Technique: Two-panel axial: CT | PSMA PET, 68Ga-PSMA tracer. acquired on GE Discovery 690. slice 253 of 263. PET matrix 256×256, 2.7 mm in-plane voxel size.
Note: A rectangle over the head was blacked out to remove identifiable facial features.
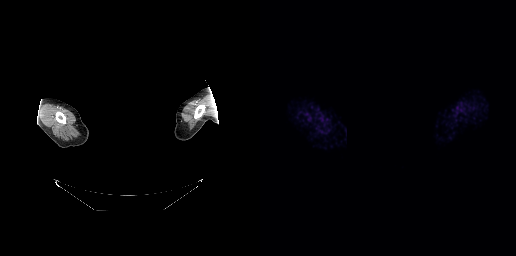
Findings: This slice has no annotated PSMA-avid lesion.